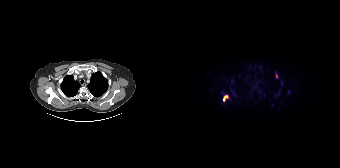
- Left: CT. Right: PSMA PET, same axial level, 18F-PSMA tracer
- PET matrix 168×168, 4.1 mm in-plane voxel size
Findings: Coordinates are pixels of the whole 340×168 image, on the PET (right) panel. PSMA-avid tumor lesion bounding box (x0, y0)-(x1, y1): (223, 95)-(228, 101). Small PSMA-avid foci (2 to 4 PET voxels across) near (center x, center y): (276, 76); (288, 91).